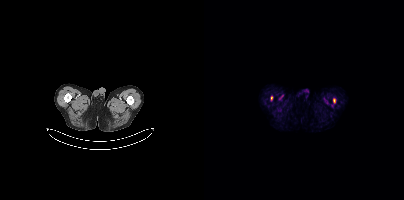
Coordinates are pixels of the whole 404×200 image, on the PET (right) panel. PSMA-avid tumor lesion bounding boxes (x0, y0)-(x1, y1): (333, 98)-(335, 102); (271, 96)-(272, 100).